Two-panel axial: CT | PSMA PET, 18F tracer.
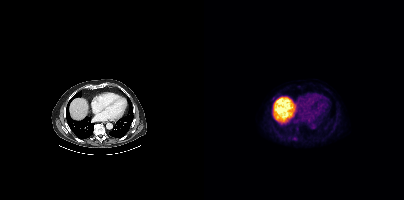
Coordinates are pixels of the whole 404×200 image, on the PET (right) panel. (showing 1 of 2 foci) Small PSMA-avid focus (2 to 4 PET voxels across) near (center x, center y): (294, 138).